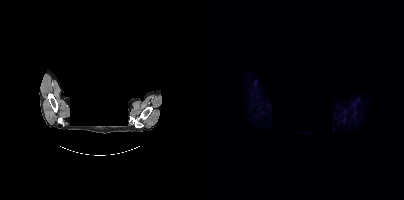
- Left: CT. Right: PSMA PET, same axial level, 18F-PSMA tracer
- slice 375 of 435
- a rectangle over the head was blacked out to remove identifiable facial features
Findings: No PSMA-avid tumor lesions on this slice.